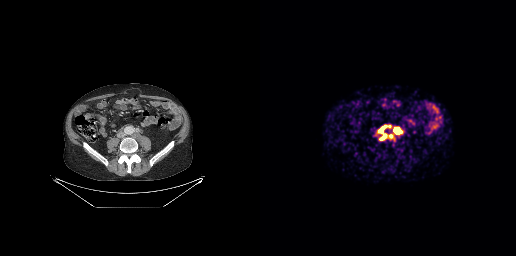
modality: PSMA PET/CT | tracer: 68Ga-PSMA | view: axial | PET matrix: 256×256
Coordinates are pixels of the whole 516×256 image, on the PET (right) panel. PSMA-avid tumor lesion bounding boxes (x0,y0,x1,y1): [377,125,391,133], [394,128,402,133], [380,134,386,140]. Small PSMA-avid focus (2 to 4 PET voxels across) near (center x, center y): (391, 136).